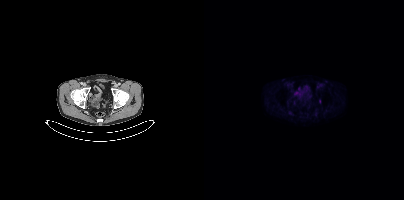
Coordinates are pixels of the whole 404×200 image, on the PET (right) panel. Small PSMA-avid focus (2 to 4 PET voxels across) near (center x, center y): (319, 101).